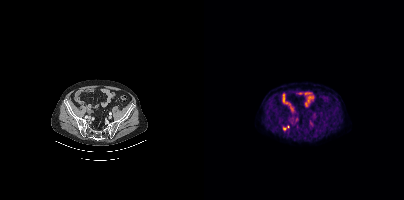
Coordinates are pixels of the whole 404×200 image, on the PET (right) panel. PSMA-avid tumor lesion bounding box (x0, y0)-(x1, y1): (283, 125)-(289, 130).